Two-panel axial: CT | PSMA PET, 18F-PSMA tracer. PET matrix 200×200, 4.1 mm in-plane voxel size.
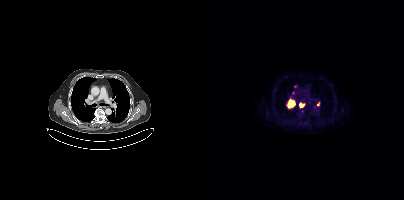
Coordinates are pixels of the whole 404×200 image, on the PET (right) panel. Small PSMA-avid focus (2 to 4 PET voxels across) near (center x, center y): (301, 104).